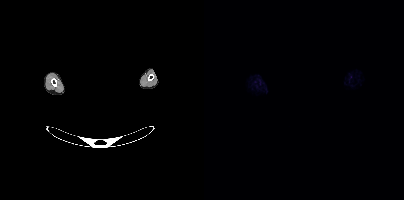
de-identification: facial region redacted | modality: PSMA PET/CT | tracer: 18F | view: axial
No tumor lesions annotated on this slice.